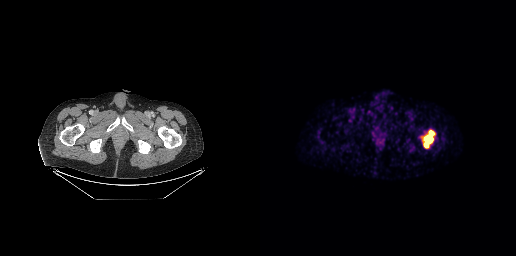
- Two-panel axial: CT | PSMA PET, [68Ga]Ga-PSMA-11 tracer
- acquired on GE Discovery 690
- slice 56 of 299
- PET matrix 256×256, 2.7 mm in-plane voxel size
Findings: Coordinates are pixels of the whole 516×256 image, on the PET (right) panel. PSMA-avid tumor lesion bounding box (x0, y0)-(x1, y1): (421, 130)-(435, 148).